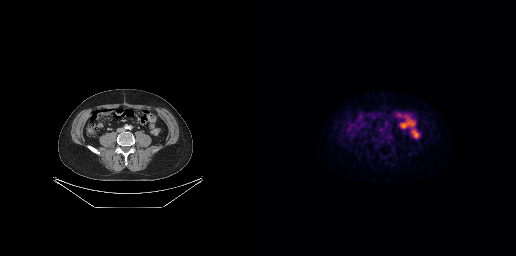
Paired axial CT (left) and PSMA PET (right), 18F tracer. PET matrix 256×256, 2.7 mm in-plane voxel size. Negative for PSMA-avid disease on this slice.